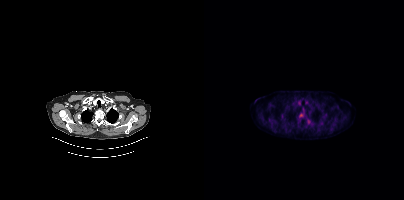
modality: PSMA PET/CT | tracer: 18F | view: axial
Coordinates are pixels of the whole 404×200 image, on the PET (right) panel. PSMA-avid tumor lesion bounding box (x0, y0)-(x1, y1): (300, 113)-(303, 117). Small PSMA-avid focus (2 to 4 PET voxels across) near (center x, center y): (269, 120).